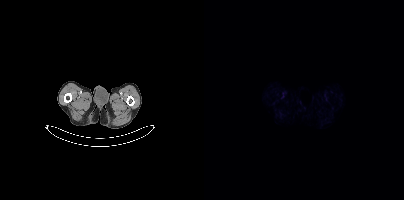
{"image_size":[404,200],"boxes_on":"pet_panel","coord_format":"x0,y0,x1,y1","psma_avid_lesions":false,"modality":"PSMA PET/CT","view":"axial","tracer":"18F"}